Two-panel axial: CT | PSMA PET, 68Ga-PSMA tracer. Acquired on Siemens Biograph 64-4R TruePoint.
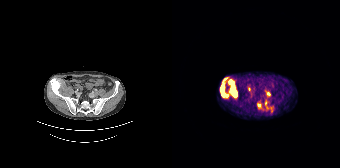
Coordinates are pixels of the whole 340×168 image, on the PET (right) panel. PSMA-avid tumor lesion bounding boxes (partial; 1 more focus not listed):
| # | x0 | y0 | x1 | y1 |
|---|---|---|---|---|
| 1 | 220 | 77 | 237 | 98 |
| 2 | 265 | 99 | 273 | 112 |
| 3 | 257 | 101 | 263 | 109 |
| 4 | 265 | 90 | 270 | 97 |